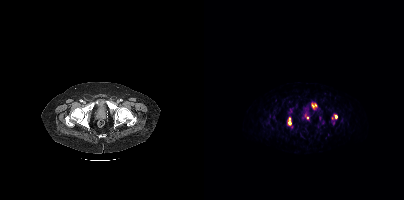
Coordinates are pixels of the whole 404×200 image, on the PET (right) panel. (showing 4 of 5 foci) PSMA-avid tumor lesion bounding boxes (x1, y1, x2, y2): x1=311 y1=102 x2=317 y2=108 / x1=288 y1=118 x2=291 y2=125. Small PSMA-avid foci (2 to 4 PET voxels across) near (center x, center y): (336, 116) / (307, 117).